Technique: Left: CT. Right: PSMA PET, same axial level, 18F tracer. PET matrix 256×256, 2.7 mm in-plane voxel size.
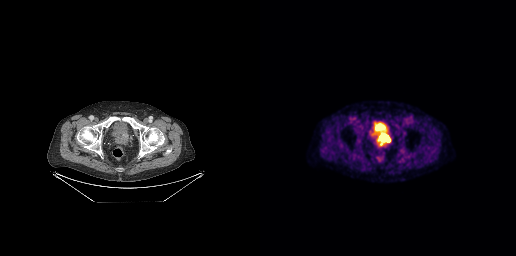
Findings: Coordinates are pixels of the whole 516×256 image, on the PET (right) panel. PSMA-avid tumor lesion bounding box (x1, y1, x2, y2): x1=381 y1=135 x2=389 y2=140.